Left: CT. Right: PSMA PET, same axial level, 68Ga tracer. Slice position z = -867 mm. PET matrix 256×256, 2.7 mm in-plane voxel size.
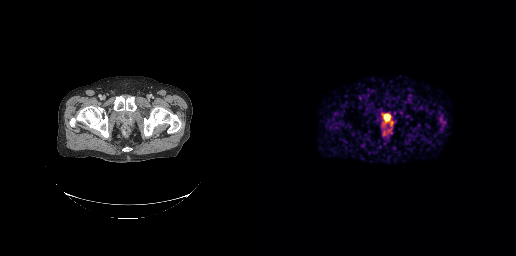
Coordinates are pixels of the whole 516×256 image, on the PET (right) panel. PSMA-avid tumor lesion bounding boxes:
| # | x0 | y0 | x1 | y1 |
|---|---|---|---|---|
| 1 | 384 | 114 | 390 | 121 |